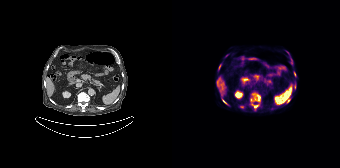
Coordinates are pixels of the whole 340×168 image, on the PET (right) panel. (showing 6 of 7 foci) PSMA-avid tumor lesion bounding boxes (x0,y0,x1,y1): [250,93,260,101], [251,103,258,108], [222,99,227,104], [218,65,220,69]. Small PSMA-avid foci (2 to 4 PET voxels across) near (center x, center y): (288, 101), (294, 73). Paired axial CT (left) and PSMA PET (right), 18F tracer. PET matrix 168×168, 4.1 mm in-plane voxel size.